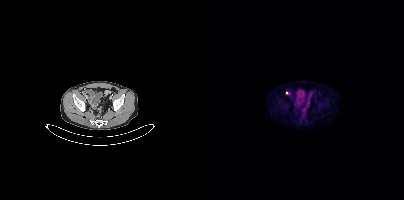
Coordinates are pixels of the whole 404×200 image, on the PET (right) panel. Small PSMA-avid focus (2 to 4 PET voxels across) near (center x, center y): (286, 92).